Two-panel axial: CT | PSMA PET, [68Ga]Ga-PSMA-11 tracer. Slice 89 of 263.
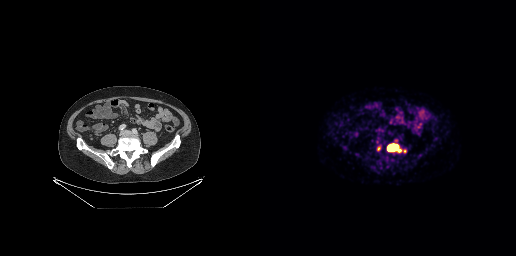
Coordinates are pixels of the whole 516×256 image, on the PET (right) panel. PSMA-avid tumor lesion bounding boxes (partial; 1 more focus not listed):
| # | x0 | y0 | x1 | y1 |
|---|---|---|---|---|
| 1 | 387 | 143 | 401 | 151 |